- Paired axial CT (left) and PSMA PET (right), 68Ga tracer
- acquired on GE Discovery 690
- PET matrix 256×256, 2.7 mm in-plane voxel size
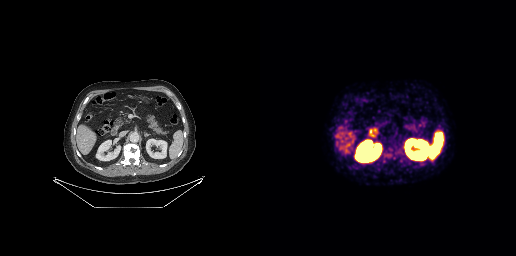
Findings: No tumor lesions annotated on this slice.